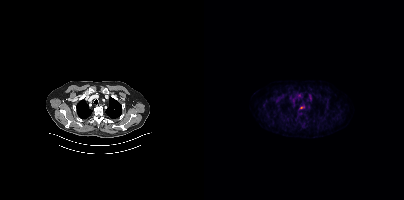
Coordinates are pixels of the whole 404×200 image, on the PET (right) panel. Small PSMA-avid focus (2 to 4 PET voxels across) near (center x, center y): (301, 107). Paired axial CT (left) and PSMA PET (right), [18F]PSMA-1007 tracer.